modality: PSMA PET/CT | tracer: 18F-PSMA | view: axial | PET matrix: 200×200
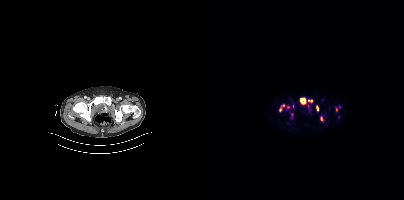
Coordinates are pixels of the whole 404×200 image, on the PET (right) panel. (showing 8 of 9 foci) PSMA-avid tumor lesion bounding boxes (x1, y1, x2, y2): x1=300 y1=98 x2=305 y2=104; x1=279 y1=104 x2=284 y2=111; x1=308 y1=100 x2=312 y2=102; x1=317 y1=106 x2=318 y2=110. Small PSMA-avid foci (2 to 4 PET voxels across) near (center x, center y): (288, 107); (336, 109); (291, 114); (339, 106).